Two-panel axial: CT | PSMA PET, [18F]PSMA-1007 tracer. Slice position z = -1408 mm.
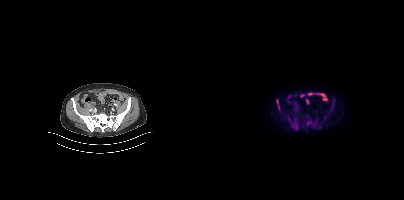
Coordinates are pixels of the whole 404×200 image, on the PET (right) panel. PSMA-avid tumor lesion bounding boxes (x0, y0)-(x1, y1): (276, 99)-(279, 110) | (307, 120)-(311, 125) | (292, 125)-(297, 128).